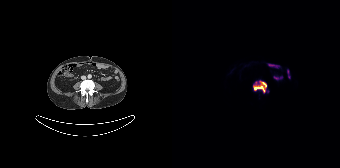
Coordinates are pixels of the whole 340×168 image, on the PET (right) panel. (showing 1 of 2 foci) PSMA-avid tumor lesion bounding box (x1, y1, x2, y2): x1=253 y1=80 x2=266 y2=93.